- Left: CT. Right: PSMA PET, same axial level, 68Ga-PSMA tracer
- acquired on Siemens Biograph 64-4R TruePoint
- PET matrix 168×168, 4.1 mm in-plane voxel size
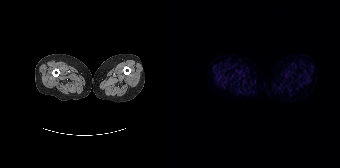
Findings: Negative for PSMA-avid disease on this slice.